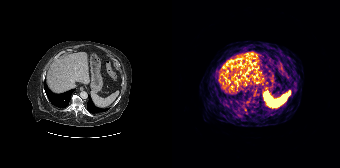
- Left: CT. Right: PSMA PET, same axial level, 68Ga tracer
- PET matrix 168×168, 4.1 mm in-plane voxel size
Findings: No tumor lesions annotated on this slice.